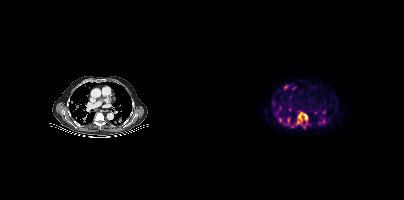
{"modality":"PSMA PET/CT","view":"axial","tracer":"18F-PSMA","image_size":[404,200],"boxes_on":"pet_panel","coord_format":"x0,y0,x1,y1","partial":true,"lesion_bboxes":[[298,113,307,121],[284,85,288,89],[322,110,325,114]],"small_foci_centers":[[297,122],[280,119],[293,88],[288,119],[304,127],[306,123],[301,123]]}